modality: PSMA PET/CT | tracer: 18F-PSMA | view: axial
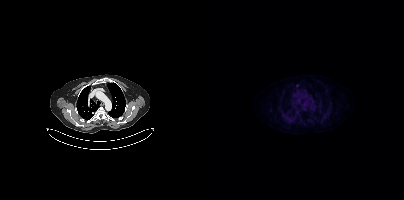
Coordinates are pixels of the whole 404×200 image, on the PET (right) panel. Small PSMA-avid focus (2 to 4 PET voxels across) near (center x, center y): (299, 99).